Two-panel axial: CT | PSMA PET, [18F]PSMA-1007 tracer. Acquired on Siemens Biograph mCT Flow 20.
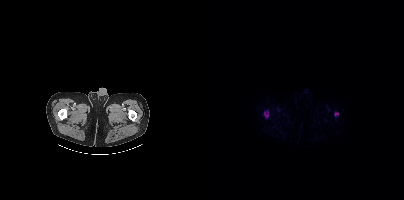
Coordinates are pixels of the whole 404×200 image, on the PET (right) panel. PSMA-avid tumor lesion bounding box (x0,y0,x1,y1): [264,111,268,114]. Small PSMA-avid foci (2 to 4 PET voxels across) near (center x, center y): (336, 114); (267, 116).